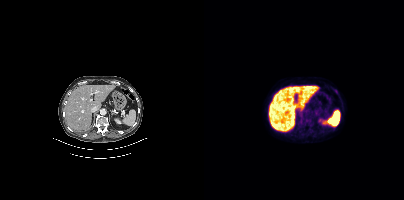
Coordinates are pixels of the whole 404×200 image, on the PET (right) panel. PSMA-avid tumor lesion bounding box (x1, y1, x2, y2): x1=334 y1=89 x2=337 y2=93.